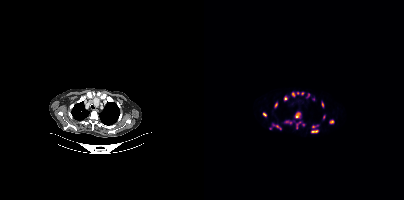
Coordinates are pixels of the whole 404×200 image, on the PET (right) panel. (showing 15 of 19 foci) PSMA-avid tumor lesion bounding boxes (x1, y1, x2, y2): x1=295 y1=112 x2=300 y2=118 / x1=272 y1=123 x2=281 y2=129 / x1=311 y1=130 x2=318 y2=132 / x1=329 y1=120 x2=334 y2=123 / x1=284 y1=96 x2=287 y2=100 / x1=296 y1=122 x2=300 y2=128 / x1=274 y1=102 x2=277 y2=107 / x1=263 y1=112 x2=266 y2=116 / x1=321 y1=102 x2=323 y2=107 / x1=285 y1=121 x2=291 y2=123 / x1=292 y1=92 x2=294 y2=96. Small PSMA-avid foci (2 to 4 PET voxels across) near (center x, center y): (313, 126) / (323, 117) / (270, 128) / (297, 92).